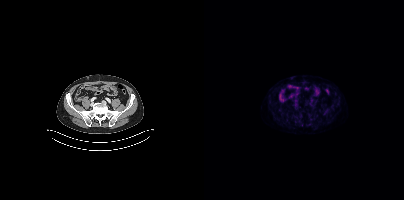
No PSMA-avid tumor lesions on this slice.